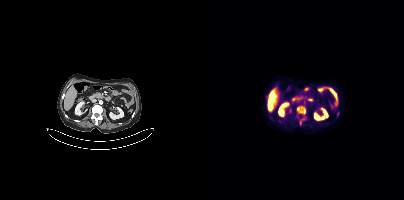
Left: CT. Right: PSMA PET, same axial level, 18F tracer. Slice position z = -706 mm. PET matrix 200×200, 4.1 mm in-plane voxel size. Coordinates are pixels of the whole 404×200 image, on the PET (right) panel. PSMA-avid tumor lesion bounding boxes (x1, y1, x2, y2): x1=296 y1=105 x2=305 y2=115 / x1=300 y1=117 x2=305 y2=121.